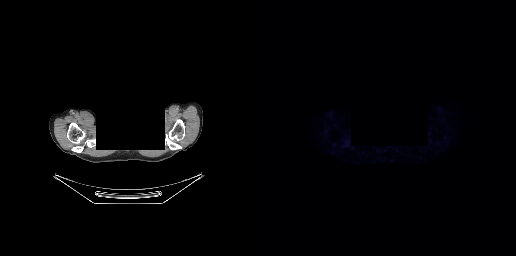
redaction: rectangular block over head set to black | modality: PSMA PET/CT | tracer: [18F]PSMA-1007 | view: axial | PET matrix: 256×256
No tumor lesions annotated on this slice.